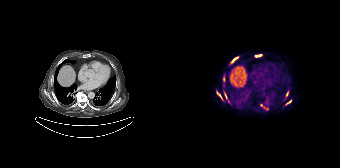
Coordinates are pixels of the whole 340×168 image, on the PET (right) panel. (showing 9 of 10 foci) PSMA-avid tumor lesion bounding boxes (x0,y0,x1,y1): [231,56,238,63]; [216,91,222,99]; [255,54,261,57]; [224,92,227,99]; [286,91,288,96]; [286,100,291,104]. Small PSMA-avid foci (2 to 4 PET voxels across) near (center x, center y): (261, 105); (267, 108); (228, 101).